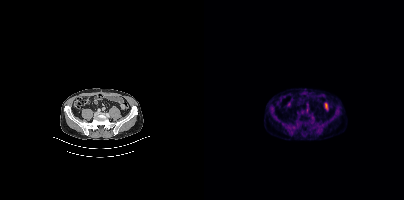
- Paired axial CT (left) and PSMA PET (right), 18F-PSMA tracer
- PET matrix 200×200, 4.1 mm in-plane voxel size
Findings: No PSMA-avid tumor lesions on this slice.